Technique: Two-panel axial: CT | PSMA PET, [18F]PSMA-1007 tracer. slice position z = -1020 mm.
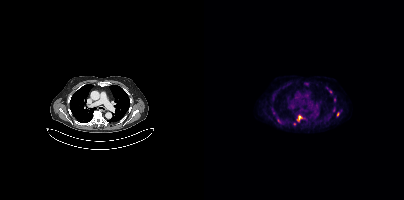
Findings: Coordinates are pixels of the whole 404×200 image, on the PET (right) panel. (showing 4 of 6 foci) PSMA-avid tumor lesion bounding box (x0, y0)-(x1, y1): (297, 116)-(301, 121). Small PSMA-avid foci (2 to 4 PET voxels across) near (center x, center y): (279, 120) / (337, 114) / (330, 91).